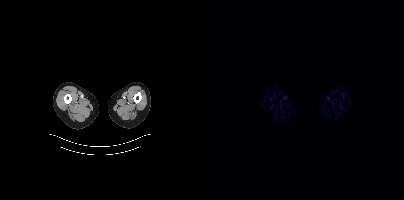
- Left: CT. Right: PSMA PET, same axial level, 18F-PSMA tracer
- PET matrix 200×200, 4.1 mm in-plane voxel size
Findings: Negative for PSMA-avid disease on this slice.